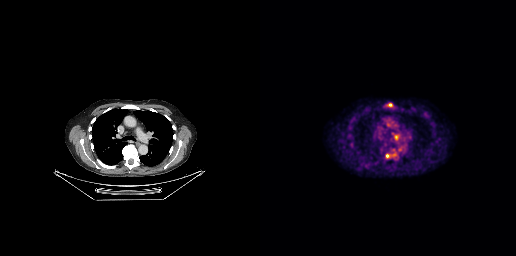
Coordinates are pixels of the whole 516×256 image, on the PET (right) panel. PSMA-avid tumor lesion bounding boxes (x0,y0,x1,y1): [395,135,398,139], [386,156,391,158].